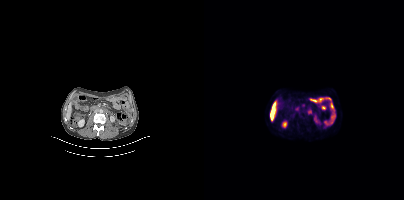
Coordinates are pixels of the whole 404×200 image, on the PET (right) panel. PSMA-avid tumor lesion bounding box (x1, y1, x2, y2): x1=307 y1=109 x2=311 y2=114. Small PSMA-avid foci (2 to 4 PET voxels across) near (center x, center y): (317, 122) / (303, 105).